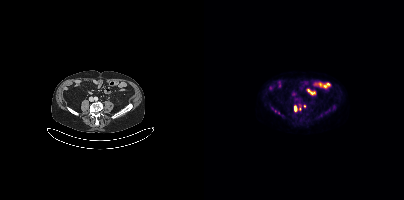
Coordinates are pixels of the whole 404×200 image, on the PET (right) panel. (showing 2 of 4 foci) PSMA-avid tumor lesion bounding box (x0, y0)-(x1, y1): (294, 106)-(296, 111). Small PSMA-avid focus (2 to 4 PET voxels across) near (center x, center y): (304, 105).